Technique: Two-panel axial: CT | PSMA PET, 68Ga-PSMA tracer. slice 256 of 263. PET matrix 256×256, 2.7 mm in-plane voxel size.
Note: A rectangular block over the head has been blanked out for de-identification.
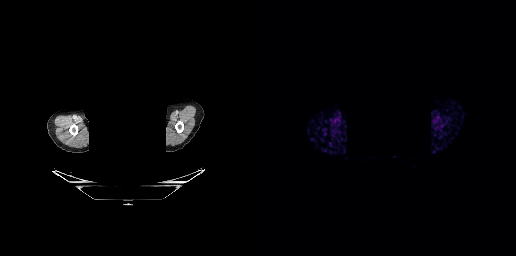
Findings: No PSMA-avid tumor lesions on this slice.